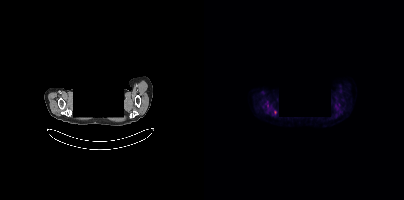
Privacy masking over the head, with the pixels inside a rectangle set to black. Two-panel axial: CT | PSMA PET, 18F tracer. Acquired on Siemens Biograph mCT Flow 20. Coordinates are pixels of the whole 404×200 image, on the PET (right) panel. Small PSMA-avid focus (2 to 4 PET voxels across) near (center x, center y): (275, 112).